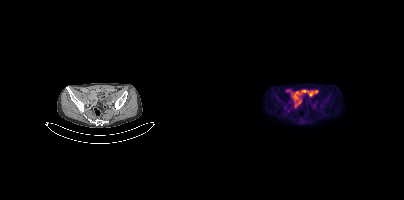
Findings: No tumor lesions annotated on this slice.
- Paired axial CT (left) and PSMA PET (right), 18F-PSMA tracer
- acquired on Siemens Biograph mCT Flow 20